Face de-identified by blanking a block of the head.
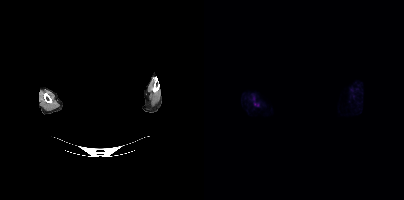
Coordinates are pixels of the whole 404×200 image, on the PET (right) panel. PSMA-avid tumor lesion bounding box (x0, y0)-(x1, y1): (254, 103)-(258, 106).